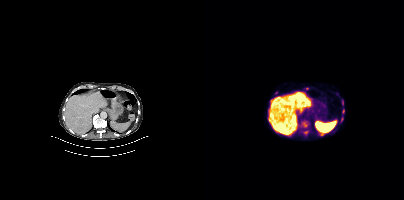
Left: CT. Right: PSMA PET, same axial level, 18F tracer.
Coordinates are pixels of the whole 404×200 image, on the PET (right) panel. PSMA-avid tumor lesion bounding boxes (partial; 3 more foci not listed):
| # | x0 | y0 | x1 | y1 |
|---|---|---|---|---|
| 1 | 342 | 109 | 344 | 113 |
Small PSMA-avid foci (2 to 4 PET voxels across) near (center x, center y): (342, 102); (305, 125).